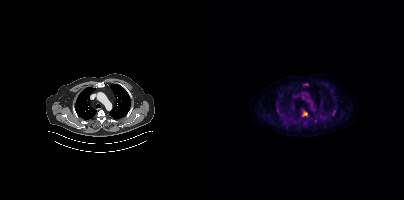
Coordinates are pixels of the whole 404×200 image, on the PET (right) panel. (showing 3 of 4 foci) PSMA-avid tumor lesion bounding boxes (x0,y0,x1,y1): [301,112,307,117]; [332,110,335,115]; [303,83,307,85].